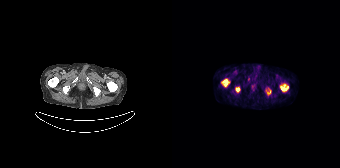
Technique: Left: CT. Right: PSMA PET, same axial level, 68Ga-PSMA tracer. PET matrix 168×168, 4.1 mm in-plane voxel size.
Findings: Coordinates are pixels of the whole 340×168 image, on the PET (right) panel. (showing 5 of 7 foci) PSMA-avid tumor lesion bounding boxes (x1, y1, x2, y2): x1=280 y1=84 x2=288 y2=91 | x1=221 y1=79 x2=229 y2=86 | x1=235 y1=87 x2=240 y2=92 | x1=267 y1=90 x2=270 y2=94. Small PSMA-avid focus (2 to 4 PET voxels across) near (center x, center y): (248, 79).